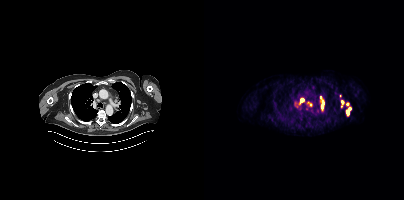
Coordinates are pixels of the whole 404×200 image, on the PET (right) panel. (showing 8 of 9 foci) PSMA-avid tumor lesion bounding boxes (x0,y0,x1,y1): [320,96,324,109] [346,107,351,115] [307,102,312,106]. Small PSMA-avid foci (2 to 4 PET voxels across) near (center x, center y): (302, 100) (342, 102) (299, 104) (340, 96) (347, 103).